- Left: CT. Right: PSMA PET, same axial level, 18F-PSMA tracer
- slice 105 of 450
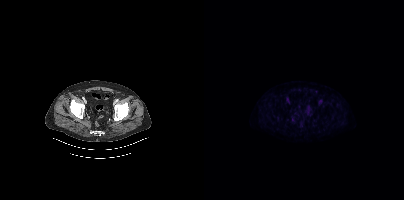
Findings: No PSMA-avid tumor lesions on this slice.